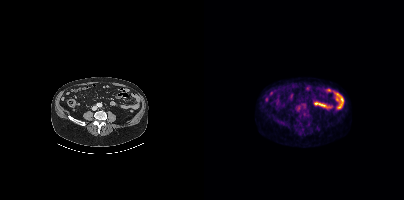
Negative for PSMA-avid disease on this slice.
modality: PSMA PET/CT | tracer: 18F | view: axial | PET matrix: 200×200